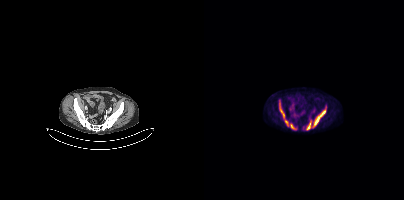
{"modality":"PSMA PET/CT","view":"axial","tracer":"18F","image_size":[404,200],"boxes_on":"pet_panel","coord_format":"x0,y0,x1,y1","partial":true,"lesion_bboxes":[[313,106,326,126],[279,101,284,115],[290,124,296,129],[307,122,310,129],[285,120,288,126]]}